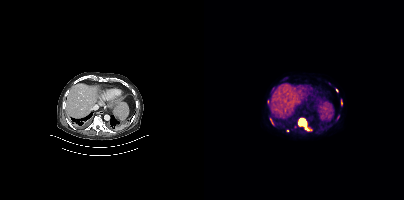
Coordinates are pixels of the whole 404×200 image, on the PET (right) panel. PSMA-avid tumor lesion bounding boxes (partial; 2 more foci not listed):
| # | x0 | y0 | x1 | y1 |
|---|---|---|---|---|
| 1 | 297 | 117 | 312 | 131 |
| 2 | 270 | 118 | 273 | 124 |
Small PSMA-avid foci (2 to 4 PET voxels across) near (center x, center y): (337, 90); (341, 101); (287, 130).
Two-panel axial: CT | PSMA PET, 18F-PSMA tracer.